- Paired axial CT (left) and PSMA PET (right), 68Ga tracer
- slice 54 of 195
- PET matrix 168×168, 4.1 mm in-plane voxel size
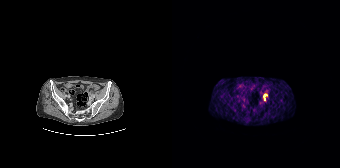
Findings: Coordinates are pixels of the whole 340×168 image, on the PET (right) panel. PSMA-avid tumor lesion bounding box (x0,y0,x1,y1): [264,94,267,100].